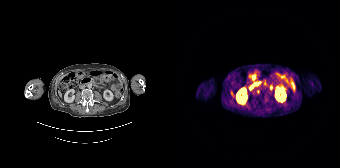
Coordinates are pixels of the whole 340×168 image, on the PET (right) panel. Small PSMA-avid focus (2 to 4 PET voxels across) near (center x, center y): (258, 91).